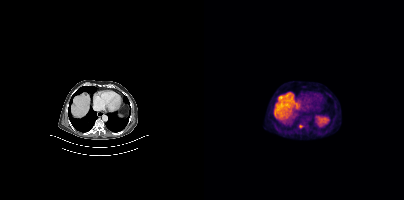
Left: CT. Right: PSMA PET, same axial level, [18F]PSMA-1007 tracer. Acquired on Siemens Biograph mCT Flow 20. Slice position z = -631 mm. Coordinates are pixels of the whole 404×200 image, on the PET (right) panel. PSMA-avid tumor lesion bounding box (x0,y0,x1,y1): [299,124,303,128].